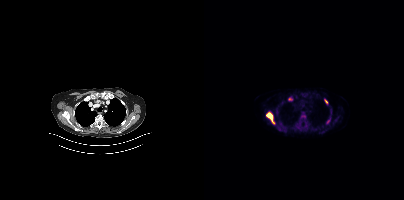
{"modality":"PSMA PET/CT","view":"axial","tracer":"18F-PSMA","image_size":[404,200],"boxes_on":"pet_panel","coord_format":"x0,y0,x1,y1","lesion_bboxes":[[266,112,274,124],[300,113,306,118],[326,118,330,123],[324,100,328,104],[288,98,292,100]]}